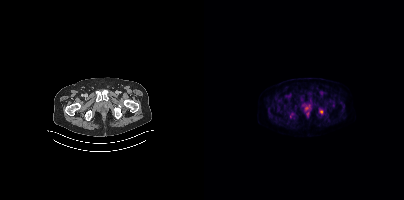
{"modality":"PSMA PET/CT","view":"axial","tracer":"18F","image_size":[404,200],"boxes_on":"pet_panel","coord_format":"x0,y0,x1,y1","lesion_bboxes":[],"small_foci_centers":[[321,111]]}